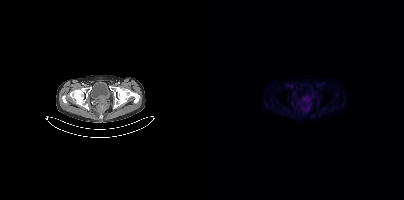
Coordinates are pixels of the whole 404×200 image, on the PET (right) panel. PSMA-avid tumor lesion bounding box (x0, y0)-(x1, y1): (303, 97)-(310, 101). Small PSMA-avid focus (2 to 4 PET voxels across) near (center x, center y): (307, 108).